Two-panel axial: CT | PSMA PET, [18F]PSMA-1007 tracer. Acquired on GE Discovery 690. Slice 147 of 299.
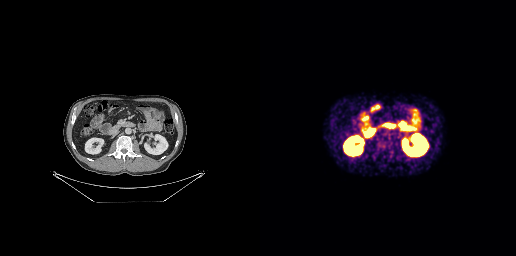
Coordinates are pixels of the whole 516×256 image, on the PET (right) panel. PSMA-avid tumor lesion bounding box (x0,y0,x1,y1): [379,140,391,150].